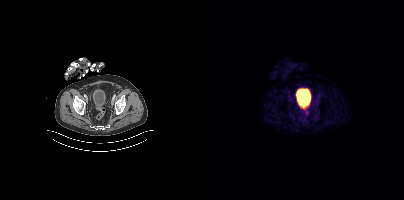
Negative for PSMA-avid disease on this slice. Left: CT. Right: PSMA PET, same axial level, [68Ga]Ga-PSMA-11 tracer. Slice position z = -1462 mm.